Paired axial CT (left) and PSMA PET (right), [18F]PSMA-1007 tracer.
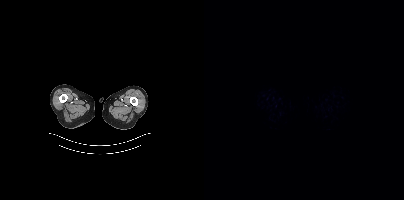
No PSMA-avid tumor lesions on this slice.